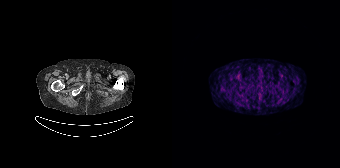
Negative for PSMA-avid disease on this slice. Paired axial CT (left) and PSMA PET (right), 68Ga-PSMA tracer. PET matrix 168×168, 4.1 mm in-plane voxel size.